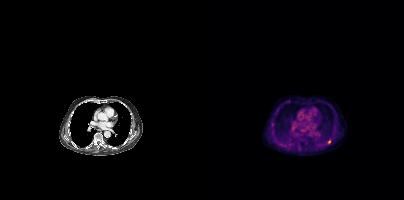
{"modality":"PSMA PET/CT","view":"axial","tracer":"[18F]PSMA-1007","image_size":[404,200],"boxes_on":"pet_panel","coord_format":"x0,y0,x1,y1","lesion_bboxes":[],"small_foci_centers":[[329,141],[272,124]]}